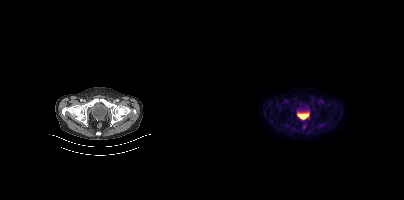
{"image_size":[404,200],"boxes_on":"pet_panel","coord_format":"x0,y0,x1,y1","psma_avid_lesions":false,"modality":"PSMA PET/CT","view":"axial","tracer":"18F"}